- Left: CT. Right: PSMA PET, same axial level, 68Ga-PSMA tracer
- acquired on Siemens Biograph mCT Flow 20
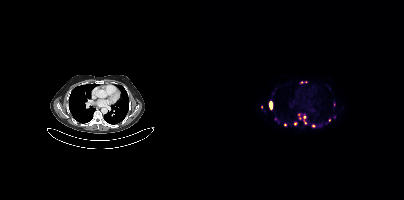
Findings: Coordinates are pixels of the whole 404×200 image, on the PET (right) panel. (showing 12 of 16 foci) PSMA-avid tumor lesion bounding boxes (x0,y0,x1,y1): [269,102,272,109] [303,119,306,124] [298,113,301,119]. Small PSMA-avid foci (2 to 4 PET voxels across) near (center x, center y): (295, 124) (329, 120) (285, 124) (313, 125) (301, 82) (334, 104) (261, 106) (304, 116) (305, 81).